Left: CT. Right: PSMA PET, same axial level, [18F]PSMA-1007 tracer. Acquired on Siemens Biograph mCT Flow 20. Slice position z = -1698 mm.
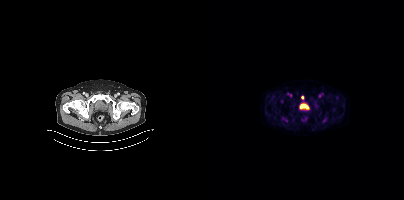
Coordinates are pixels of the whole 404×200 image, on the PET (right) panel. (showing 3 of 4 foci) PSMA-avid tumor lesion bounding boxes (x0,y0,x1,y1): [283,117,287,121]; [322,118,326,122]. Small PSMA-avid focus (2 to 4 PET voxels across) near (center x, center y): (281, 101).